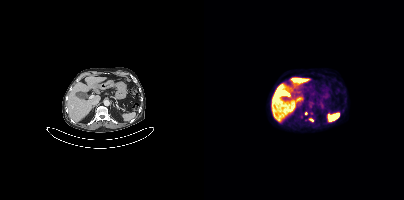
Coordinates are pixels of the whole 404×200 image, on the PET (right) panel. PSMA-avid tumor lesion bounding box (x1, y1, x2, y2): x1=309 y1=118 x2=313 y2=121. Small PSMA-avid focus (2 to 4 PET voxels across) near (center x, center y): (306, 113).